modality: PSMA PET/CT | tracer: 18F | view: axial
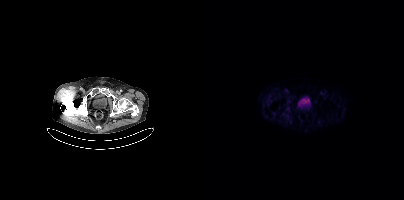
Negative for PSMA-avid disease on this slice.